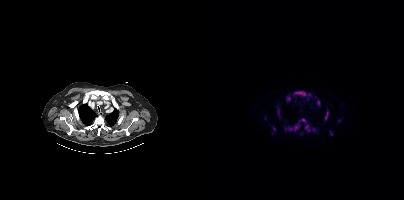
modality: PSMA PET/CT | tracer: 18F-PSMA | view: axial
Coordinates are pixels of the whole 404×200 image, on the PET (right) panel. (showing 11 of 13 foci) PSMA-avid tumor lesion bounding boxes (x1, y1, x2, y2): x1=284 y1=118 x2=306 y2=131 / x1=294 y1=91 x2=306 y2=96 / x1=305 y1=124 x2=310 y2=131 / x1=324 y1=111 x2=328 y2=120 / x1=286 y1=96 x2=290 y2=101 / x1=317 y1=100 x2=320 y2=105 / x1=273 y1=127 x2=276 y2=131 / x1=330 y1=131 x2=332 y2=135. Small PSMA-avid foci (2 to 4 PET voxels across) near (center x, center y): (309, 94) / (339, 120) / (265, 118).